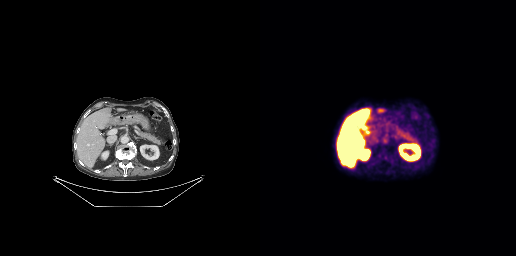
This slice has no annotated PSMA-avid lesion.